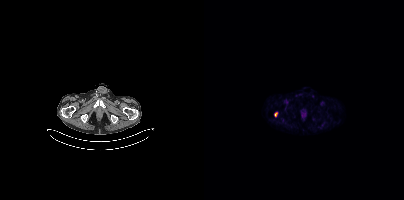
Paired axial CT (left) and PSMA PET (right), 18F tracer. PET matrix 200×200, 4.1 mm in-plane voxel size.
Coordinates are pixels of the whole 404×200 image, on the PET (right) panel. PSMA-avid tumor lesion bounding boxes:
| # | x0 | y0 | x1 | y1 |
|---|---|---|---|---|
| 1 | 274 | 112 | 277 | 116 |